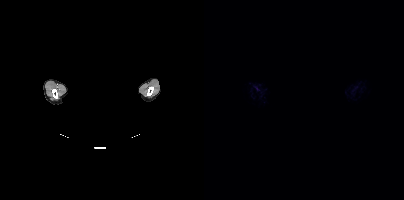
No tumor lesions annotated on this slice.
de-identification: head region blanked (face removed) | modality: PSMA PET/CT | tracer: 18F | view: axial | PET matrix: 200×200